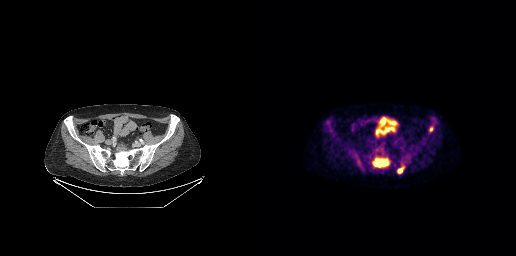
Paired axial CT (left) and PSMA PET (right), 18F tracer. PET matrix 256×256, 2.7 mm in-plane voxel size. Coordinates are pixels of the whole 516×256 image, on the PET (right) panel. (showing 2 of 3 foci) PSMA-avid tumor lesion bounding boxes (x0, y0)-(x1, y1): (373, 158)-(388, 167); (398, 167)-(403, 173).